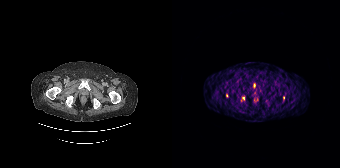
Coordinates are pixels of the whole 340×168 image, on the PET (right) panel. (showing 3 of 4 foci) Small PSMA-avid foci (2 to 4 PET voxels across) near (center x, center y): (243, 98), (226, 95), (283, 97). Two-panel axial: CT | PSMA PET, 68Ga-PSMA tracer. Acquired on Siemens Biograph 64-4R TruePoint. Slice position z = -1586 mm. PET matrix 168×168, 4.1 mm in-plane voxel size.